modality: PSMA PET/CT | tracer: [68Ga]Ga-PSMA-11 | view: axial | PET matrix: 168×168
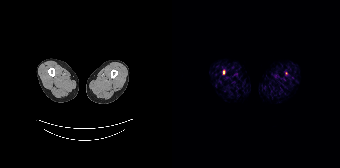
Coordinates are pixels of the whole 340×168 image, on the PET (right) panel. (showing 1 of 2 foci) Small PSMA-avid focus (2 to 4 PET voxels across) near (center x, center y): (223, 72).